modality: PSMA PET/CT | tracer: [68Ga]Ga-PSMA-11 | view: axial
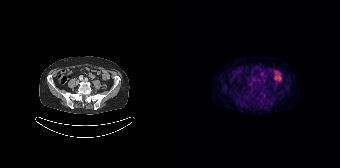
No PSMA-avid tumor lesions on this slice.